Technique: Paired axial CT (left) and PSMA PET (right), [18F]PSMA-1007 tracer.
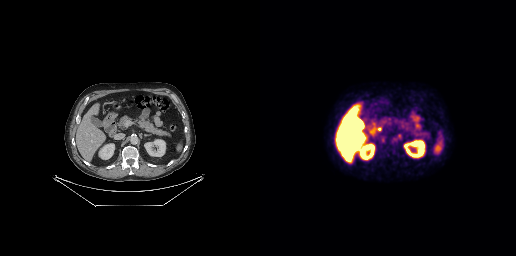
Findings: Coordinates are pixels of the whole 516×256 image, on the PET (right) panel. PSMA-avid tumor lesion bounding box (x0, y0)-(x1, y1): (396, 133)-(402, 139).